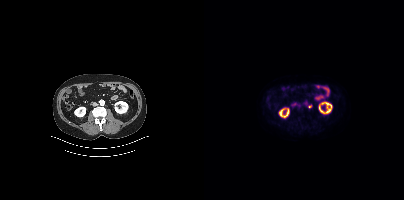
Findings: Coordinates are pixels of the whole 404×200 image, on the PET (right) panel. Small PSMA-avid focus (2 to 4 PET voxels across) near (center x, center y): (310, 106).
Technique: Left: CT. Right: PSMA PET, same axial level, 18F tracer.